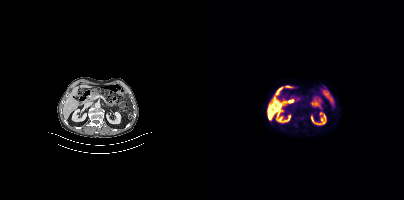
Only PSMA-avid lesion pieces thinner than 2 PET voxels on this slice (not listed).